Left: CT. Right: PSMA PET, same axial level, 18F tracer. PET matrix 200×200, 4.1 mm in-plane voxel size.
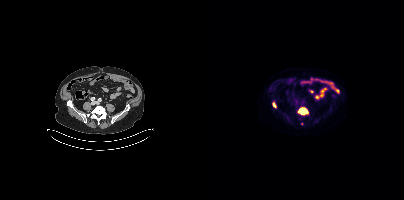
Coordinates are pixels of the whole 404×200 image, on the PET (right) panel. PSMA-avid tumor lesion bounding boxes (partial; 1 more focus not listed):
| # | x0 | y0 | x1 | y1 |
|---|---|---|---|---|
| 1 | 297 | 107 | 308 | 115 |
| 2 | 272 | 102 | 276 | 107 |